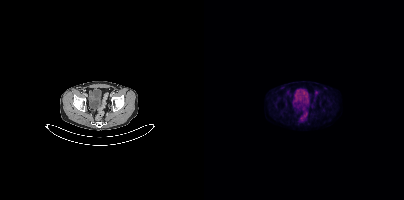
Technique: Left: CT. Right: PSMA PET, same axial level, 18F-PSMA tracer. slice position z = -1614 mm. PET matrix 200×200, 4.1 mm in-plane voxel size.
Findings: No tumor lesions annotated on this slice.